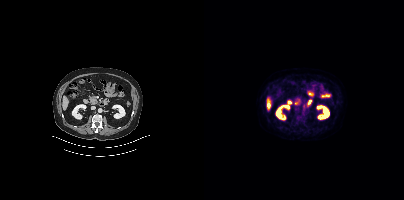
No tumor lesions annotated on this slice.